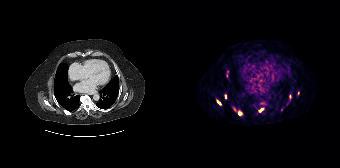
Findings: Coordinates are pixels of the whole 340×168 image, on the PET (right) panel. (showing 5 of 7 foci) PSMA-avid tumor lesion bounding boxes (x0, y0)-(x1, y1): (259, 108)-(263, 112) / (238, 111)-(241, 115) / (217, 100)-(221, 104). Small PSMA-avid foci (2 to 4 PET voxels across) near (center x, center y): (225, 96) / (281, 109).
Technique: Paired axial CT (left) and PSMA PET (right), 68Ga tracer.